Two-panel axial: CT | PSMA PET, 68Ga-PSMA tracer. Acquired on Siemens Biograph mCT Flow 20. Slice position z = -1081 mm. PET matrix 200×200, 4.1 mm in-plane voxel size.
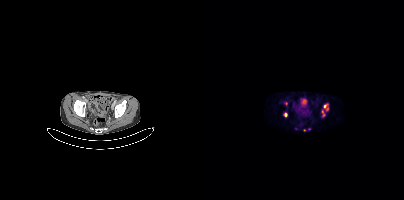
Coordinates are pixels of the whole 404×200 image, on the PET (right) panel. PSMA-avid tumor lesion bounding boxes (partial; 1 more focus not listed):
| # | x0 | y0 | x1 | y1 |
|---|---|---|---|---|
| 1 | 323 | 103 | 328 | 110 |
| 2 | 322 | 110 | 325 | 116 |
Small PSMA-avid foci (2 to 4 PET voxels across) near (center x, center y): (285, 114); (296, 128); (309, 128).